Technique: Left: CT. Right: PSMA PET, same axial level, 18F-PSMA tracer. slice position z = -1030 mm.
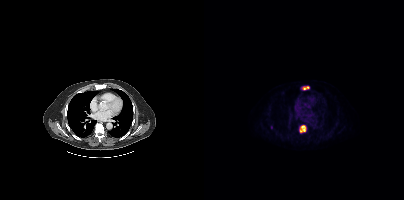
Findings: Coordinates are pixels of the whole 404×200 image, on the PET (right) panel. PSMA-avid tumor lesion bounding boxes (x0, y0)-(x1, y1): (299, 125)-(306, 132) | (302, 86)-(309, 89). Small PSMA-avid focus (2 to 4 PET voxels across) near (center x, center y): (271, 127).